Two-panel axial: CT | PSMA PET, [18F]PSMA-1007 tracer. Slice 112 of 421. PET matrix 200×200, 4.1 mm in-plane voxel size.
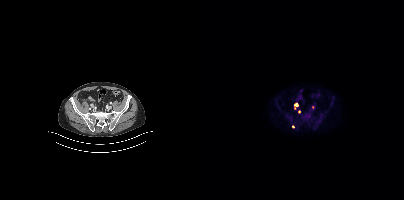
Coordinates are pixels of the whole 404×200 image, on the PET (right) panel. (showing 1 of 4 foci) Small PSMA-avid focus (2 to 4 PET voxels across) near (center x, center y): (296, 104).